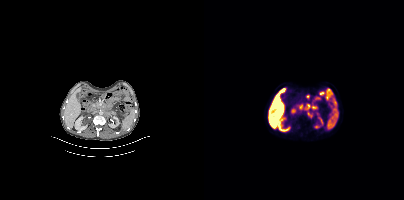
Paired axial CT (left) and PSMA PET (right), 18F-PSMA tracer. Slice 210 of 435. PET matrix 200×200, 4.1 mm in-plane voxel size. Coordinates are pixels of the whole 404×200 image, on the PET (right) panel. PSMA-avid tumor lesion bounding boxes (x0, y0)-(x1, y1): (306, 104)-(312, 118) / (312, 106)-(315, 110). Small PSMA-avid focus (2 to 4 PET voxels across) near (center x, center y): (300, 106).